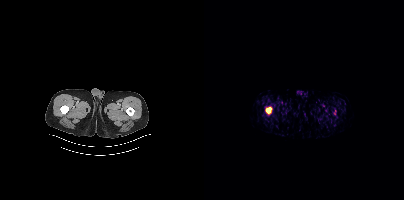
Technique: Two-panel axial: CT | PSMA PET, 18F-PSMA tracer. acquired on Siemens Biograph mCT Flow 20. slice position z = -1102 mm.
Findings: Coordinates are pixels of the whole 404×200 image, on the PET (right) panel. PSMA-avid tumor lesion bounding box (x1, y1, x2, y2): x1=266 y1=107 x2=271 y2=113.